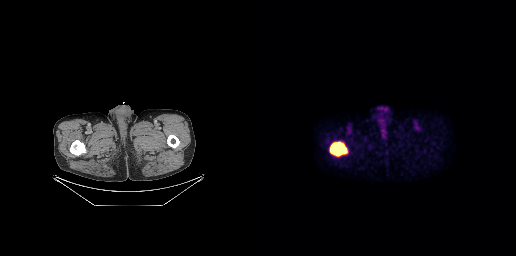
Findings: Coordinates are pixels of the whole 516×256 image, on the PET (right) panel. PSMA-avid tumor lesion bounding box (x0, y0)-(x1, y1): (329, 141)-(348, 157).
Technique: Left: CT. Right: PSMA PET, same axial level, [18F]PSMA-1007 tracer. PET matrix 256×256, 2.7 mm in-plane voxel size.